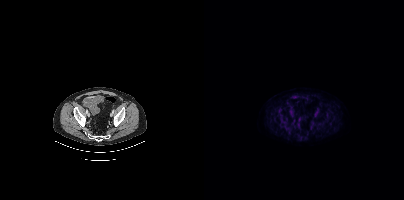
Technique: Paired axial CT (left) and PSMA PET (right), 18F-PSMA tracer. acquired on Siemens Biograph mCT Flow 20.
Findings: No tumor lesions annotated on this slice.